Privacy masking over the head, with the pixels inside a rectangle set to black. Two-panel axial: CT | PSMA PET, 18F tracer. Slice 423 of 452. PET matrix 200×200, 4.1 mm in-plane voxel size.
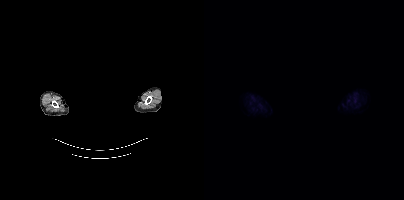
No tumor lesions annotated on this slice.